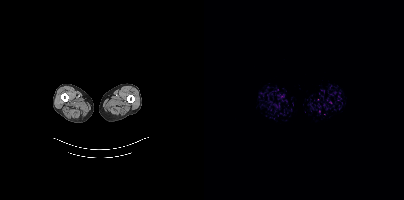
{"modality":"PSMA PET/CT","view":"axial","tracer":"[18F]PSMA-1007","image_size":[404,200],"boxes_on":"pet_panel","coord_format":"x0,y0,x1,y1","psma_avid_lesions":false}